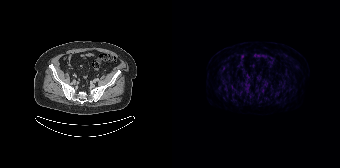
{"image_size":[340,168],"boxes_on":"pet_panel","coord_format":"x0,y0,x1,y1","lesion_bboxes":[],"small_foci_centers":[[247,75]],"modality":"PSMA PET/CT","view":"axial","tracer":"18F"}